Paired axial CT (left) and PSMA PET (right), 18F-PSMA tracer. Acquired on Siemens Biograph mCT Flow 20. Slice 218 of 415.
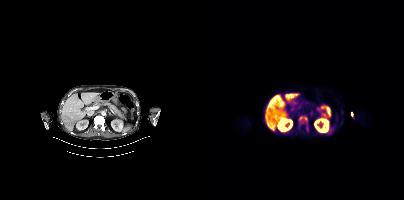
Coordinates are pixels of the whole 404×200 image, on the PET (right) panel. PSMA-avid tumor lesion bounding boxes:
| # | x0 | y0 | x1 | y1 |
|---|---|---|---|---|
| 1 | 299 | 116 | 307 | 124 |